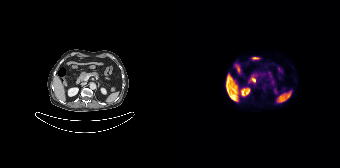
This slice has no annotated PSMA-avid lesion.